deidentification: head region blanked (face removed) | modality: PSMA PET/CT | tracer: 18F | view: axial | PET matrix: 200×200
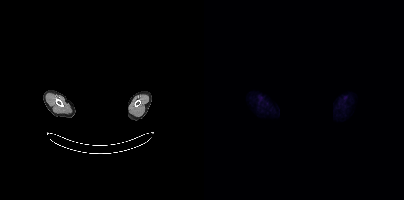
This slice has no annotated PSMA-avid lesion.